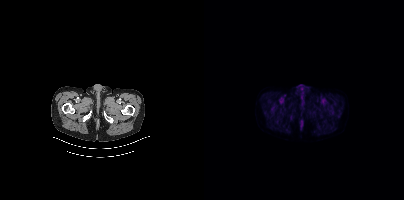
modality: PSMA PET/CT | tracer: 18F | view: axial
Negative for PSMA-avid disease on this slice.